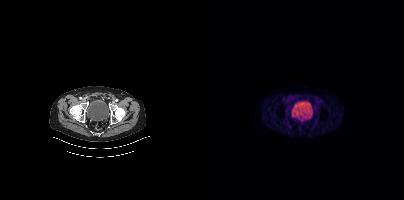
Negative for PSMA-avid disease on this slice.